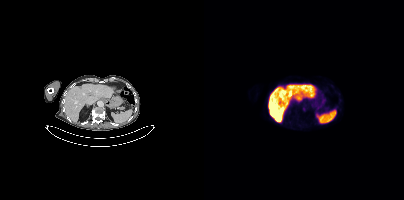
modality: PSMA PET/CT | tracer: 18F-PSMA | view: axial
This slice has no annotated PSMA-avid lesion.